Left: CT. Right: PSMA PET, same axial level, 68Ga tracer. Acquired on GE Discovery 690. Slice position z = -670 mm.
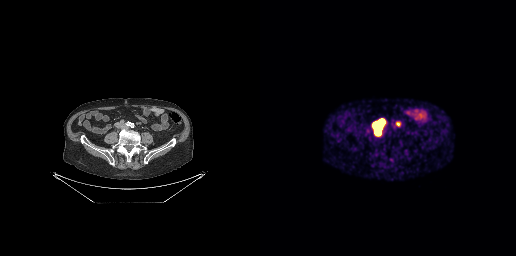
Coordinates are pixels of the whole 516×256 image, on the PET (right) panel. PSMA-avid tumor lesion bounding boxes:
| # | x0 | y0 | x1 | y1 |
|---|---|---|---|---|
| 1 | 374 | 120 | 383 | 133 |
| 2 | 396 | 122 | 400 | 126 |